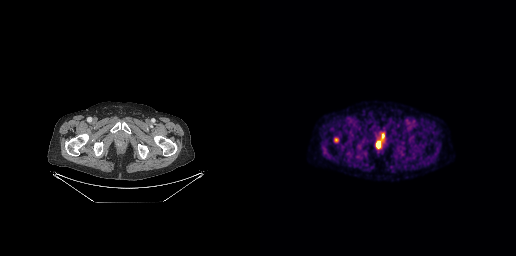
Findings: Coordinates are pixels of the whole 516×256 image, on the PET (right) panel. (showing 2 of 3 foci) PSMA-avid tumor lesion bounding box (x1, y1, x2, y2): x1=376 y1=141 x2=380 y2=147. Small PSMA-avid focus (2 to 4 PET voxels across) near (center x, center y): (336, 139).
- Paired axial CT (left) and PSMA PET (right), 18F tracer
- acquired on GE Discovery 690
- slice position z = -854 mm